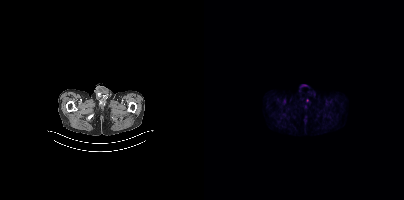
No tumor lesions annotated on this slice.
modality: PSMA PET/CT | tracer: 18F-PSMA | view: axial | PET matrix: 200×200